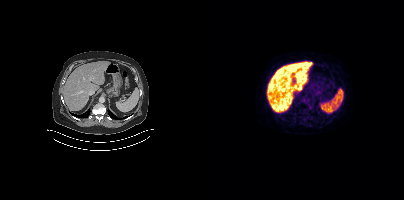
Technique: Two-panel axial: CT | PSMA PET, 18F tracer. acquired on Siemens Biograph mCT Flow 20. PET matrix 200×200, 4.1 mm in-plane voxel size.
Findings: Coordinates are pixels of the whole 404×200 image, on the PET (right) panel. (showing 1 of 2 foci) Small PSMA-avid focus (2 to 4 PET voxels across) near (center x, center y): (310, 107).